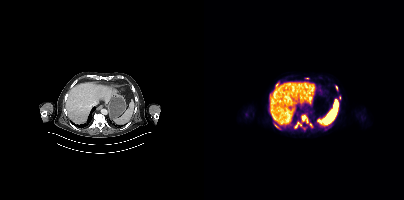
Coordinates are pixels of the whole 404×200 image, on the PET (right) panel. (showing 5 of 11 foci) PSMA-avid tumor lesion bounding boxes (x1, y1, x2, y2): x1=302 y1=115 x2=306 y2=120 / x1=307 y1=119 x2=312 y2=126 / x1=336 y1=86 x2=337 y2=90. Small PSMA-avid foci (2 to 4 PET voxels across) near (center x, center y): (275, 125) / (296, 126).